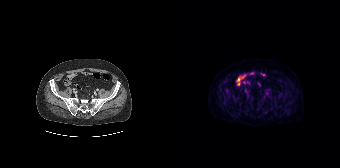
{"modality":"PSMA PET/CT","view":"axial","tracer":"18F","image_size":[340,168],"boxes_on":"pet_panel","coord_format":"x0,y0,x1,y1","lesion_bboxes":[],"small_foci_centers":[[226,90]]}